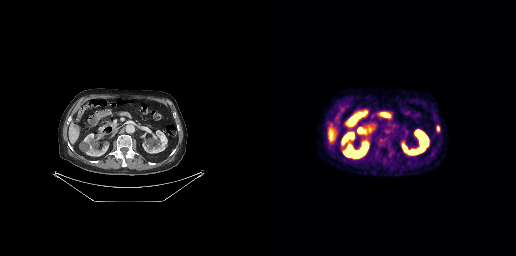
Coordinates are pixels of the whole 516×256 image, on the PET (right) panel. PSMA-avid tumor lesion bounding box (x0,y0,x1,y1): [437,126,439,130]. Paired axial CT (left) and PSMA PET (right), 18F-PSMA tracer. Acquired on GE Discovery 690. Slice 135 of 263.